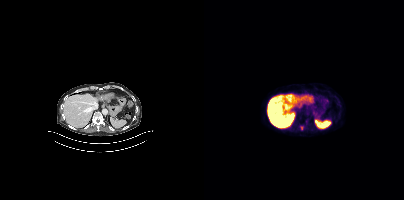
Findings: Coordinates are pixels of the whole 404×200 image, on the PET (right) panel. Small PSMA-avid focus (2 to 4 PET voxels across) near (center x, center y): (301, 128).
Technique: Paired axial CT (left) and PSMA PET (right), 18F-PSMA tracer. slice position z = -644 mm. PET matrix 200×200, 4.1 mm in-plane voxel size.